Paired axial CT (left) and PSMA PET (right), 18F-PSMA tracer.
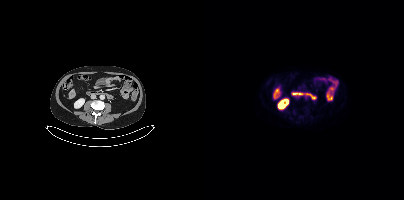
No tumor lesions annotated on this slice.